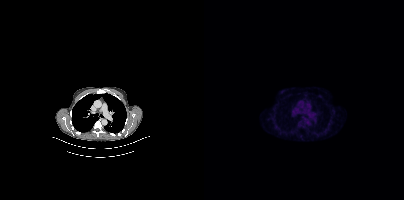
Findings: Negative for PSMA-avid disease on this slice.
- Two-panel axial: CT | PSMA PET, 18F tracer
- PET matrix 200×200, 4.1 mm in-plane voxel size